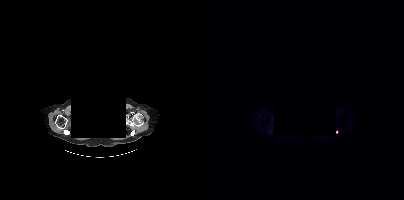
- Two-panel axial: CT | PSMA PET, 18F tracer
- an anonymization step blacked out a rectangle over the head in this scan
Findings: Coordinates are pixels of the whole 404×200 image, on the PET (right) panel. Small PSMA-avid focus (2 to 4 PET voxels across) near (center x, center y): (336, 132).